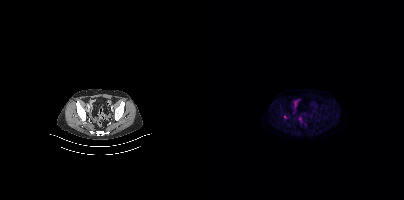
Coordinates are pixels of the whole 404×200 image, on the PET (right) panel. Small PSMA-avid focus (2 to 4 PET voxels across) near (center x, center y): (284, 116). Left: CT. Right: PSMA PET, same axial level, [18F]PSMA-1007 tracer. Acquired on Siemens Biograph mCT Flow 20.